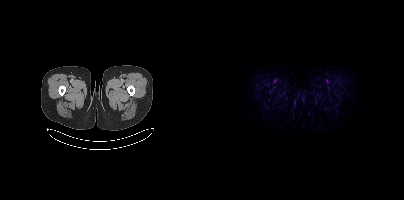
Negative for PSMA-avid disease on this slice.
modality: PSMA PET/CT | tracer: 18F | view: axial | PET matrix: 200×200